modality: PSMA PET/CT | tracer: 18F-PSMA | view: axial
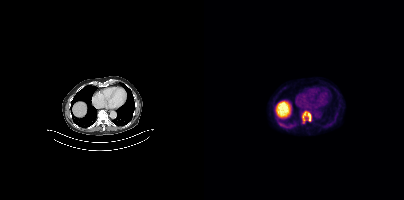
Coordinates are pixels of the whole 404×200 image, on the PET (right) panel. PSMA-avid tumor lesion bounding box (x0,y0,x1,y1): [302,111,311,122].